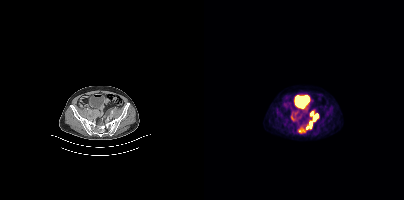
modality: PSMA PET/CT | tracer: 18F | view: axial | PET matrix: 200×200
Coordinates are pixels of the whole 404×200 image, on the PET (right) panel. PSMA-avid tumor lesion bounding boxes (x1, y1, x2, y2): x1=298 y1=122 x2=312 y2=133 | x1=291 y1=112 x2=296 y2=120 | x1=313 y1=114 x2=318 y2=120. Small PSMA-avid foci (2 to 4 PET voxels across) near (center x, center y): (311, 113) | (306, 111).